- Paired axial CT (left) and PSMA PET (right), 18F-PSMA tracer
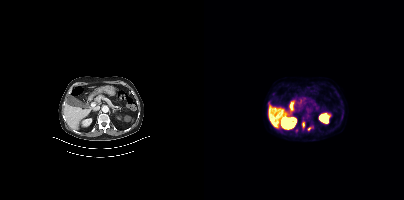
Findings: Coordinates are pixels of the whole 404×200 image, on the PET (right) panel. PSMA-avid tumor lesion bounding box (x0, y0)-(x1, y1): (302, 122)-(304, 127). Small PSMA-avid focus (2 to 4 PET voxels across) near (center x, center y): (309, 128).